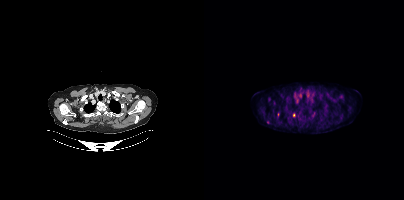
Coordinates are pixels of the whole 404×200 image, on the PET (right) panel. (showing 1 of 2 foci) Small PSMA-avid focus (2 to 4 PET voxels across) near (center x, center y): (293, 115).
modality: PSMA PET/CT | tracer: 18F-PSMA | view: axial